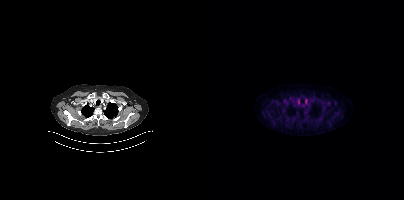
- Left: CT. Right: PSMA PET, same axial level, 18F tracer
- PET matrix 200×200, 4.1 mm in-plane voxel size
Findings: This slice has no annotated PSMA-avid lesion.